De-identified by setting a box covering the face to black before release.
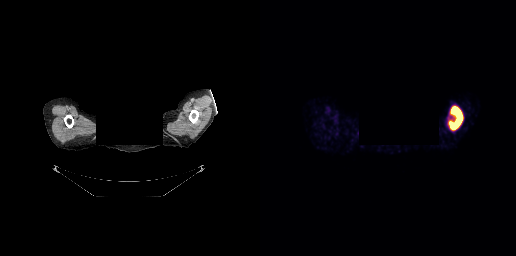
Coordinates are pixels of the whole 516×256 image, on the PET (right) panel. PSMA-avid tumor lesion bounding box (x0,y0,x1,y1): [448,106,463,130].